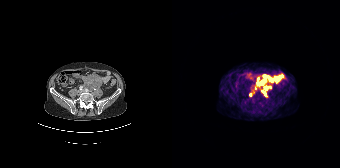
Coordinates are pixels of the whole 340×168 image, on the PET (right) panel. (showing 4 of 5 foci) PSMA-avid tumor lesion bounding boxes (x0, y0)-(x1, y1): (257, 75)-(272, 85); (264, 86)-(271, 90); (262, 90)-(266, 94). Small PSMA-avid focus (2 to 4 PET voxels across) near (center x, center y): (250, 94).